- Two-panel axial: CT | PSMA PET, 18F-PSMA tracer
- slice position z = -882 mm
- PET matrix 200×200, 4.1 mm in-plane voxel size
- facial anatomy redacted by setting a rectangular region of the head to black
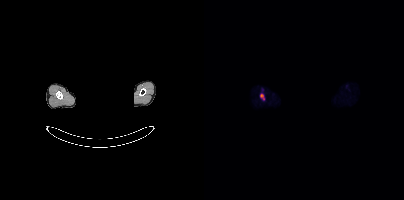
Findings: Coordinates are pixels of the whole 404×200 image, on the PET (right) panel. PSMA-avid tumor lesion bounding box (x1, y1, x2, y2): x1=260 y1=93 x2=264 y2=100.